Technique: Left: CT. Right: PSMA PET, same axial level, [18F]PSMA-1007 tracer. acquired on Siemens Biograph mCT Flow 20.
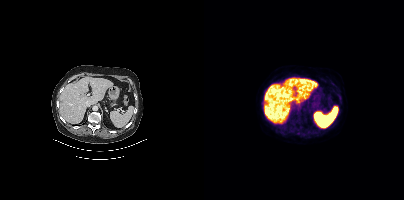
Findings: This slice has no annotated PSMA-avid lesion.